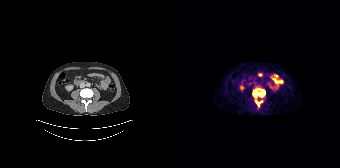
{"modality":"PSMA PET/CT","view":"axial","tracer":"68Ga-PSMA","image_size":[340,168],"boxes_on":"pet_panel","coord_format":"x0,y0,x1,y1","lesion_bboxes":[[253,89,265,96],[255,100,262,106]]}